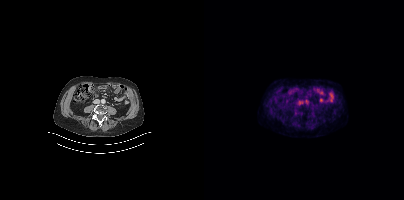
No tumor lesions annotated on this slice.